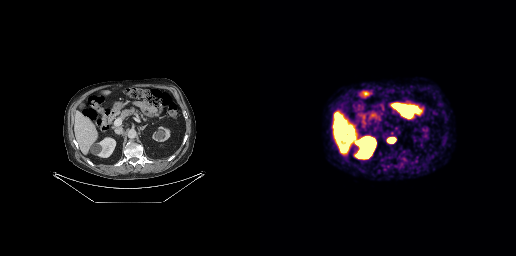
Two-panel axial: CT | PSMA PET, [18F]PSMA-1007 tracer. Acquired on GE Discovery 690. Slice position z = -541 mm. PET matrix 256×256, 2.7 mm in-plane voxel size. Coordinates are pixels of the whole 516×256 image, on the PET (right) panel. PSMA-avid tumor lesion bounding box (x1, y1, x2, y2): x1=387 y1=137 x2=396 y2=143.